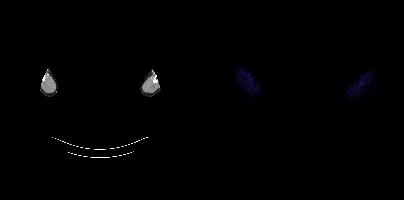
- Two-panel axial: CT | PSMA PET, 18F-PSMA tracer
- slice position z = 573 mm
- facial anatomy redacted by setting a rectangular region of the head to black
Findings: No tumor lesions annotated on this slice.